Technique: Two-panel axial: CT | PSMA PET, 68Ga-PSMA tracer. slice position z = -344 mm. PET matrix 256×256, 2.7 mm in-plane voxel size.
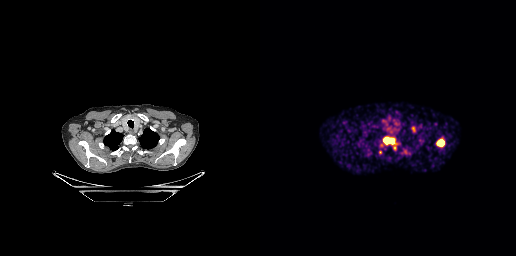
Findings: Coordinates are pixels of the whole 516×256 image, on the PET (right) panel. (showing 6 of 8 foci) PSMA-avid tumor lesion bounding boxes (x0, y0)-(x1, y1): (383, 137)-(394, 143) | (437, 140)-(443, 145) | (412, 126)-(415, 130) | (379, 150)-(381, 154). Small PSMA-avid foci (2 to 4 PET voxels across) near (center x, center y): (405, 151) | (394, 147).